Left: CT. Right: PSMA PET, same axial level, [18F]PSMA-1007 tracer.
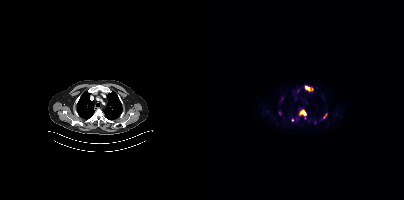
Coordinates are pixels of the whole 404×200 image, on the PET (right) panel. PSMA-avid tumor lesion bounding boxes (partial; 1 more focus not listed):
| # | x0 | y0 | x1 | y1 |
|---|---|---|---|---|
| 1 | 304 | 85 | 313 | 91 |
| 2 | 299 | 109 | 306 | 115 |
| 3 | 322 | 113 | 327 | 119 |
| 4 | 279 | 111 | 281 | 115 |
Small PSMA-avid foci (2 to 4 PET voxels across) near (center x, center y): (298, 117); (292, 120); (297, 90).